- Paired axial CT (left) and PSMA PET (right), [18F]PSMA-1007 tracer
- PET matrix 200×200, 4.1 mm in-plane voxel size
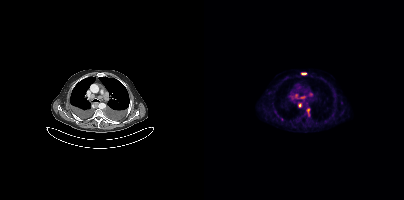
Findings: Coordinates are pixels of the whole 404×200 image, on the PET (right) panel. (showing 5 of 6 foci) PSMA-avid tumor lesion bounding boxes (x0, y0)-(x1, y1): (301, 72)-(306, 75); (298, 103)-(301, 107). Small PSMA-avid foci (2 to 4 PET voxels across) near (center x, center y): (308, 110); (302, 97); (341, 102).